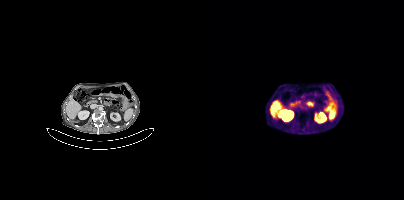
modality: PSMA PET/CT | tracer: [68Ga]Ga-PSMA-11 | view: axial
No PSMA-avid tumor lesions on this slice.